- Paired axial CT (left) and PSMA PET (right), 18F-PSMA tracer
- PET matrix 200×200, 4.1 mm in-plane voxel size
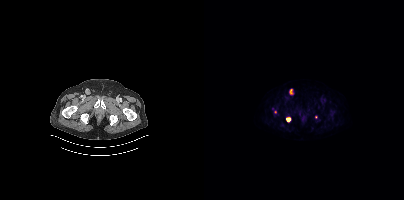
Findings: Coordinates are pixels of the whole 404×200 image, on the PET (right) panel. PSMA-avid tumor lesion bounding boxes (x0, y0)-(x1, y1): (286, 117)-(290, 122) / (289, 89)-(293, 94). Small PSMA-avid foci (2 to 4 PET voxels across) near (center x, center y): (316, 117) / (275, 111).